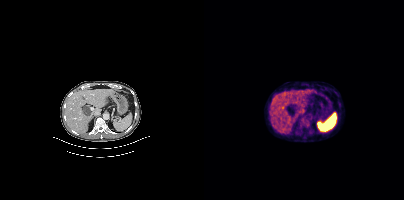
Coordinates are pixels of the whole 404×200 image, on the PET (right) panel. PSMA-avid tumor lesion bounding box (x0, y0)-(x1, y1): (299, 117)-(311, 127).
modality: PSMA PET/CT | tracer: 18F-PSMA | view: axial | PET matrix: 200×200